Paired axial CT (left) and PSMA PET (right), [68Ga]Ga-PSMA-11 tracer. PET matrix 200×200, 4.1 mm in-plane voxel size.
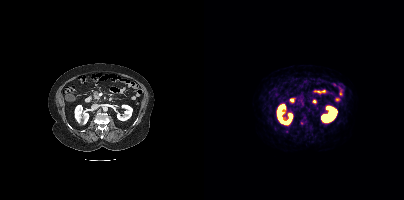
Only PSMA-avid lesion pieces thinner than 2 PET voxels on this slice (not listed).